Technique: Paired axial CT (left) and PSMA PET (right), 18F tracer. slice 202 of 429. PET matrix 200×200, 4.1 mm in-plane voxel size.
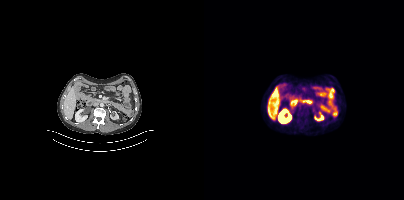
Findings: This slice has no annotated PSMA-avid lesion.